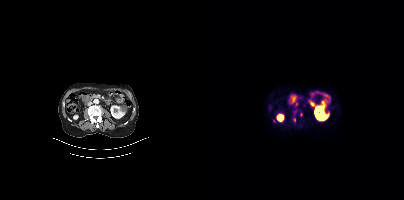
Coordinates are pixels of the whole 404×200 image, on the PET (right) panel. (showing 1 of 4 foci) Small PSMA-avid focus (2 to 4 PET voxels across) near (center x, center y): (294, 119).